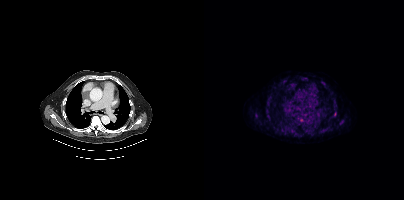
Coordinates are pixels of the whole 404×200 image, on the PET (right) panel. (showing 1 of 3 foci) Small PSMA-avid focus (2 to 4 PET voxels across) near (center x, center y): (301, 120).